Left: CT. Right: PSMA PET, same axial level, 18F-PSMA tracer. Slice position z = -443 mm. PET matrix 200×200, 4.1 mm in-plane voxel size.
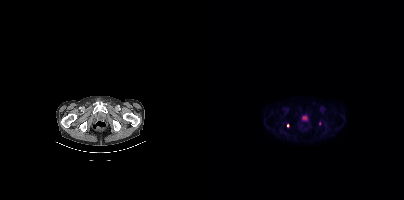
Coordinates are pixels of the whole 404×200 image, on the PET (right) panel. (showing 1 of 2 foci) Small PSMA-avid focus (2 to 4 PET voxels across) near (center x, center y): (319, 123).